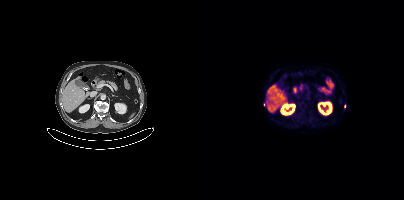
{"modality":"PSMA PET/CT","view":"axial","tracer":"[18F]PSMA-1007","image_size":[404,200],"boxes_on":"pet_panel","coord_format":"x0,y0,x1,y1","partial":true,"lesion_bboxes":[]}